Paired axial CT (left) and PSMA PET (right), [18F]PSMA-1007 tracer. Acquired on Siemens Biograph mCT Flow 20. Slice 115 of 423. PET matrix 200×200, 4.1 mm in-plane voxel size.
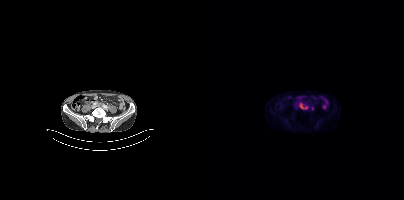
Coordinates are pixels of the whole 404×200 image, on the PET (right) panel. PSMA-avid tumor lesion bounding boxes:
| # | x0 | y0 | x1 | y1 |
|---|---|---|---|---|
| 1 | 299 | 103 | 307 | 109 |
Small PSMA-avid focus (2 to 4 PET voxels across) near (center x, center y): (312, 108).